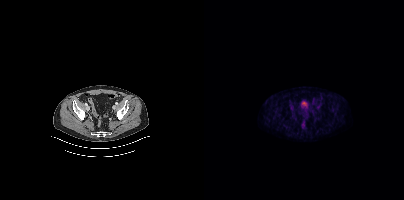
Findings: Negative for PSMA-avid disease on this slice.
- Paired axial CT (left) and PSMA PET (right), [68Ga]Ga-PSMA-11 tracer
- slice position z = -1559 mm